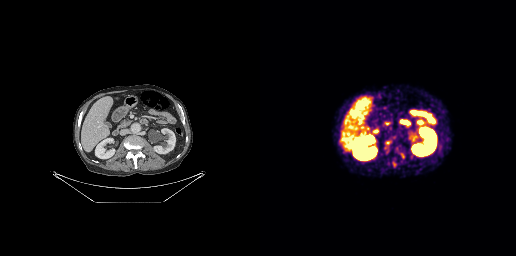
Coordinates are pixels of the whole 516×256 image, on the PET (right) panel. Small PSMA-avid focus (2 to 4 PET voxels across) near (center x, center y): (387, 142).
modality: PSMA PET/CT | tracer: 68Ga-PSMA | view: axial